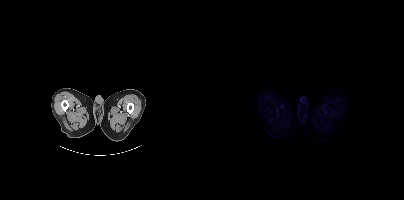
{"modality":"PSMA PET/CT","view":"axial","tracer":"[18F]PSMA-1007","image_size":[404,200],"boxes_on":"pet_panel","coord_format":"x0,y0,x1,y1","psma_avid_lesions":false}